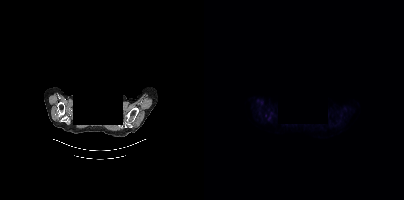
- the head region is masked for de-identification
- Two-panel axial: CT | PSMA PET, [18F]PSMA-1007 tracer
- acquired on Siemens Biograph mCT Flow 20
- PET matrix 200×200, 4.1 mm in-plane voxel size
Findings: Coordinates are pixels of the whole 404×200 image, on the PET (right) panel. Small PSMA-avid focus (2 to 4 PET voxels across) near (center x, center y): (265, 115).